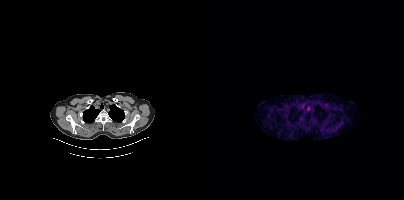
Negative for PSMA-avid disease on this slice.